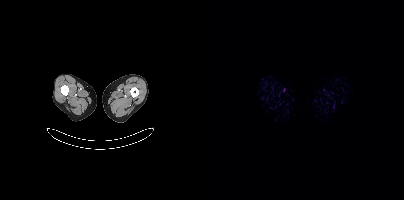
modality: PSMA PET/CT | tracer: [18F]PSMA-1007 | view: axial | PET matrix: 200×200
No tumor lesions annotated on this slice.